Technique: Paired axial CT (left) and PSMA PET (right), [18F]PSMA-1007 tracer. acquired on Siemens Biograph mCT Flow 20. slice position z = -1456 mm. PET matrix 200×200, 4.1 mm in-plane voxel size.
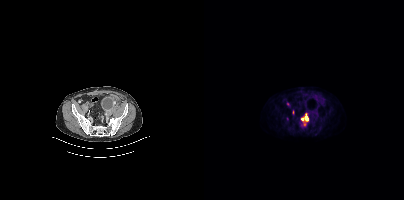
Findings: Coordinates are pixels of the whole 404×200 image, on the PET (right) panel. (showing 2 of 3 foci) PSMA-avid tumor lesion bounding box (x0, y0)-(x1, y1): (301, 113)-(308, 121). Small PSMA-avid focus (2 to 4 PET voxels across) near (center x, center y): (304, 124).